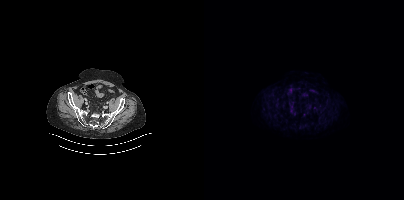
No tumor lesions annotated on this slice.